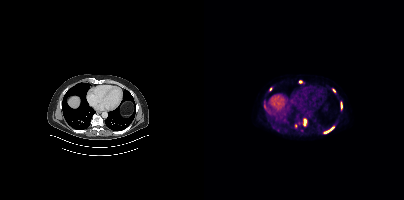
{"modality":"PSMA PET/CT","view":"axial","tracer":"[18F]PSMA-1007","image_size":[404,200],"boxes_on":"pet_panel","coord_format":"x0,y0,x1,y1","partial":true,"lesion_bboxes":[[303,118,306,126],[328,127,333,132],[341,102,342,108]],"small_foci_centers":[[300,81],[270,89],[334,90]]}